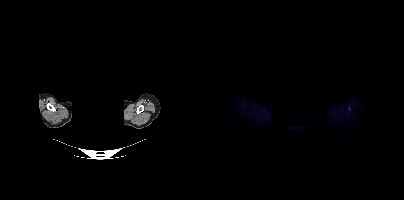
{"modality":"PSMA PET/CT","view":"axial","tracer":"18F-PSMA","image_size":[404,200],"boxes_on":"pet_panel","coord_format":"x0,y0,x1,y1","redaction":"head region blanked (face removed)","lesion_bboxes":[],"small_foci_centers":[[349,108]]}